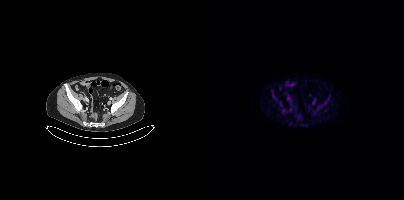
Two-panel axial: CT | PSMA PET, [18F]PSMA-1007 tracer. PET matrix 200×200, 4.1 mm in-plane voxel size. This slice has no annotated PSMA-avid lesion.